Paired axial CT (left) and PSMA PET (right), [18F]PSMA-1007 tracer. Slice 81 of 405. PET matrix 200×200, 4.1 mm in-plane voxel size.
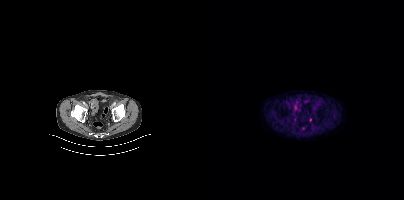
Negative for PSMA-avid disease on this slice.